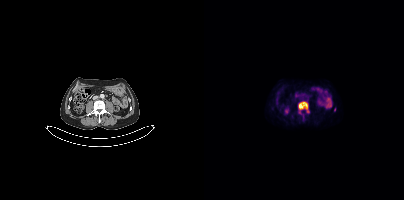
Two-panel axial: CT | PSMA PET, 18F tracer. Acquired on Siemens Biograph mCT Flow 20. Slice 150 of 403. PET matrix 200×200, 4.1 mm in-plane voxel size. Coordinates are pixels of the whole 404×200 image, on the PET (right) panel. PSMA-avid tumor lesion bounding box (x0, y0)-(x1, y1): (298, 101)-(309, 113). Small PSMA-avid focus (2 to 4 PET voxels across) near (center x, center y): (334, 109).